Technique: Left: CT. Right: PSMA PET, same axial level, 18F-PSMA tracer.
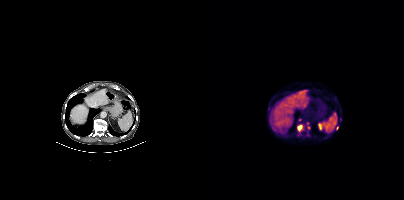
Findings: Coordinates are pixels of the whole 404×200 image, on the PET (right) panel. (showing 3 of 7 foci) PSMA-avid tumor lesion bounding box (x0, y0)-(x1, y1): (298, 126)-(302, 130). Small PSMA-avid foci (2 to 4 PET voxels across) near (center x, center y): (268, 108) | (337, 128).